modality: PSMA PET/CT | tracer: 18F-PSMA | view: axial | PET matrix: 200×200
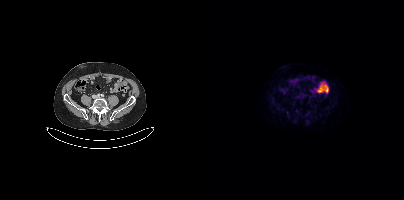
This slice has no annotated PSMA-avid lesion.